Technique: Left: CT. Right: PSMA PET, same axial level, [18F]PSMA-1007 tracer. slice position z = 1010 mm.
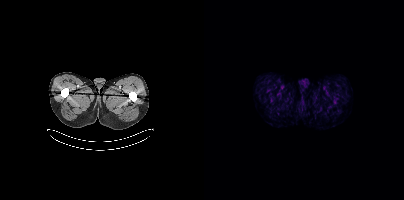
Findings: This slice has no annotated PSMA-avid lesion.